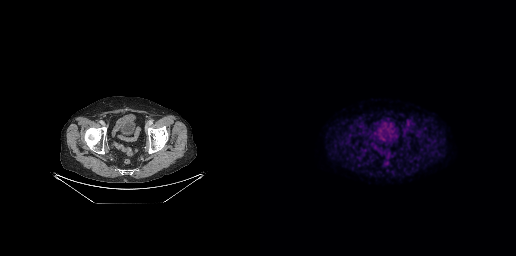
No tumor lesions annotated on this slice.